Technique: Paired axial CT (left) and PSMA PET (right), 18F tracer. slice 69 of 435.
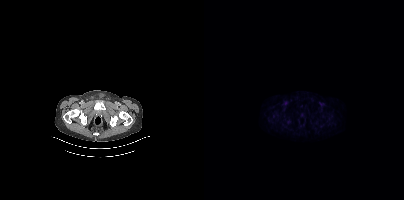
Findings: This slice has no annotated PSMA-avid lesion.